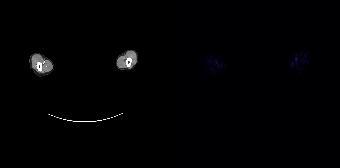
This slice has no annotated PSMA-avid lesion.
The head region is masked for de-identification.